- de-identified by setting a box covering the face to black before release
- Paired axial CT (left) and PSMA PET (right), [18F]PSMA-1007 tracer
- acquired on Siemens Biograph mCT Flow 20
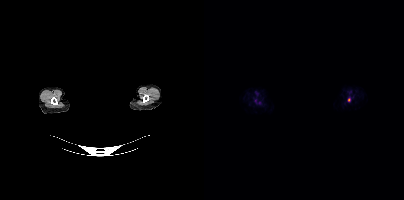
Findings: Coordinates are pixels of the whole 404×200 image, on the PET (right) panel. Small PSMA-avid focus (2 to 4 PET voxels across) near (center x, center y): (348, 99).